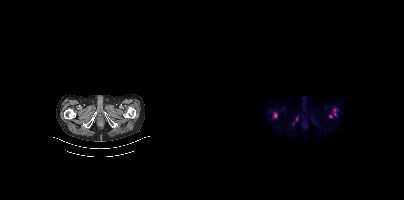
Coordinates are pixels of the whole 404×200 image, on the PET (right) panel. PSMA-avid tumor lesion bounding boxes (x1, y1, x2, y2): x1=292 y1=115 x2=298 y2=124; x1=273 y1=112 x2=277 y2=117; x1=334 y1=109 x2=336 y2=115. Small PSMA-avid focus (2 to 4 PET voxels across) near (center x, center y): (330, 116).